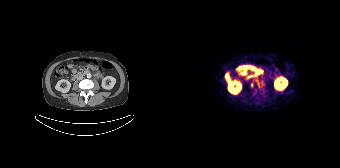
Coordinates are pixels of the whole 340×168 image, on the PET (right) panel. (showing 1 of 4 foci) Small PSMA-avid focus (2 to 4 PET voxels across) near (center x, center y): (251, 85). Left: CT. Right: PSMA PET, same axial level, [68Ga]Ga-PSMA-11 tracer. Acquired on Siemens Biograph 64-4R TruePoint.